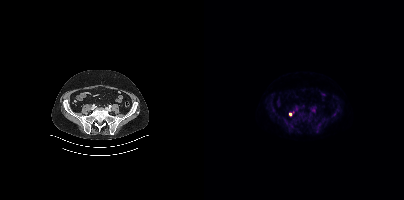
- Left: CT. Right: PSMA PET, same axial level, [18F]PSMA-1007 tracer
- PET matrix 200×200, 4.1 mm in-plane voxel size
Findings: Coordinates are pixels of the whole 404×200 image, on the PET (right) panel. Small PSMA-avid focus (2 to 4 PET voxels across) near (center x, center y): (290, 114).